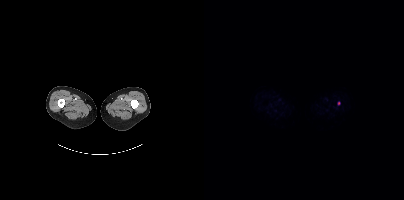
Coordinates are pixels of the whole 404×200 image, on the PET (right) panel. Small PSMA-avid focus (2 to 4 PET voxels across) near (center x, center y): (338, 103).